Technique: Paired axial CT (left) and PSMA PET (right), [18F]PSMA-1007 tracer. acquired on Siemens Biograph mCT Flow 20. PET matrix 200×200, 4.1 mm in-plane voxel size.
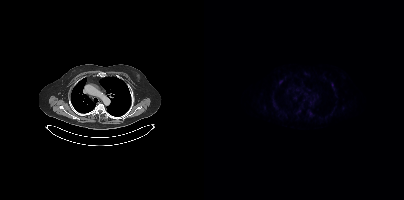
Findings: This slice has no annotated PSMA-avid lesion.